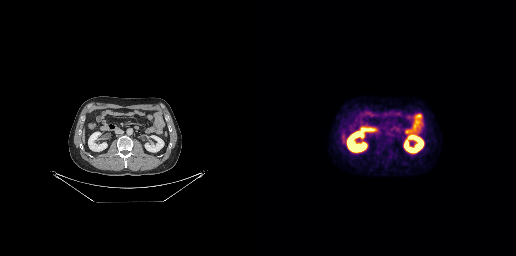
Left: CT. Right: PSMA PET, same axial level, 18F-PSMA tracer. Acquired on GE Discovery 690. Coordinates are pixels of the whole 516×256 image, on the PET (right) panel. Small PSMA-avid focus (2 to 4 PET voxels across) near (center x, center y): (387, 133).